- Paired axial CT (left) and PSMA PET (right), [18F]PSMA-1007 tracer
- acquired on Siemens Biograph mCT Flow 20
- PET matrix 200×200, 4.1 mm in-plane voxel size
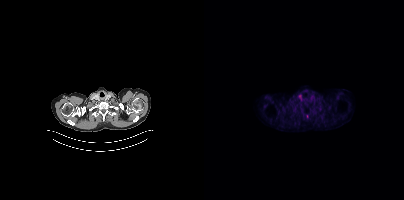
Findings: Only PSMA-avid lesion pieces thinner than 2 PET voxels on this slice (not listed).